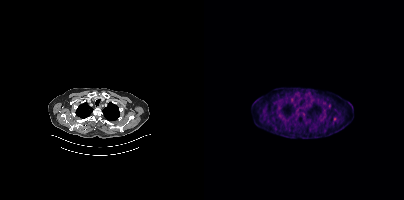
Technique: Left: CT. Right: PSMA PET, same axial level, 18F tracer. slice 305 of 377. PET matrix 200×200, 4.1 mm in-plane voxel size.
Findings: Only PSMA-avid lesion pieces thinner than 2 PET voxels on this slice (not listed).